Two-panel axial: CT | PSMA PET, [18F]PSMA-1007 tracer. PET matrix 200×200, 4.1 mm in-plane voxel size.
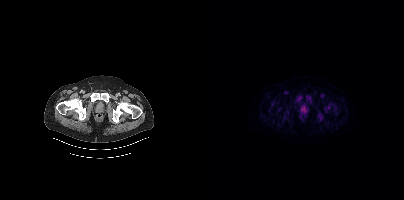
Coordinates are pixels of the whole 404×200 image, on the PET (right) panel. PSMA-avid tumor lesion bounding boxes (partial; 1 more focus not listed):
| # | x0 | y0 | x1 | y1 |
|---|---|---|---|---|
| 1 | 317 | 114 | 322 | 119 |
| 2 | 306 | 95 | 311 | 101 |
| 3 | 297 | 97 | 300 | 102 |
| 4 | 271 | 101 | 274 | 106 |
| 5 | 278 | 107 | 282 | 111 |
| 6 | 301 | 108 | 305 | 112 |
Small PSMA-avid focus (2 to 4 PET voxels across) near (center x, center y): (327, 107).